- Paired axial CT (left) and PSMA PET (right), 68Ga-PSMA tracer
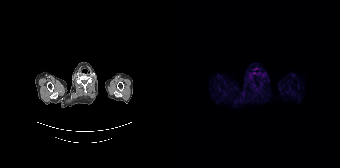
Findings: No PSMA-avid tumor lesions on this slice.